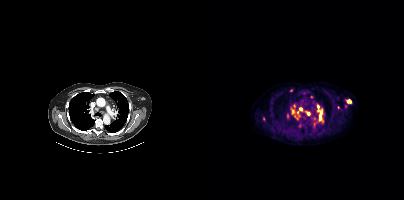
{"modality":"PSMA PET/CT","view":"axial","tracer":"18F","image_size":[404,200],"boxes_on":"pet_panel","coord_format":"x0,y0,x1,y1","partial":true,"lesion_bboxes":[[292,109,300,119],[317,105,323,122],[304,111,310,115],[293,104,295,108]],"small_foci_centers":[[287,116],[314,123],[291,90],[349,101],[263,119],[338,107],[300,108],[311,96],[299,125]]}